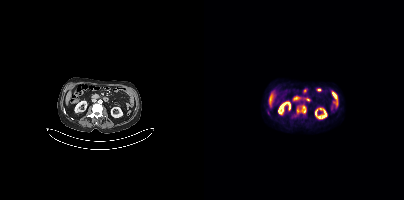
modality: PSMA PET/CT | tracer: 18F | view: axial
Coordinates are pixels of the whole 404×200 image, on the PET (right) panel. PSMA-avid tumor lesion bounding box (x0, y0)-(x1, y1): (296, 105)-(306, 114).